Two-panel axial: CT | PSMA PET, [68Ga]Ga-PSMA-11 tracer. PET matrix 200×200, 4.1 mm in-plane voxel size. A rectangular block over the head has been blanked out for de-identification.
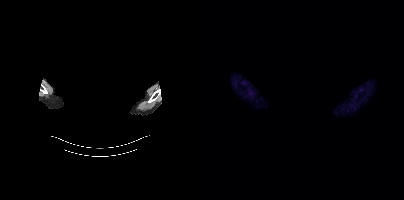
No tumor lesions annotated on this slice.